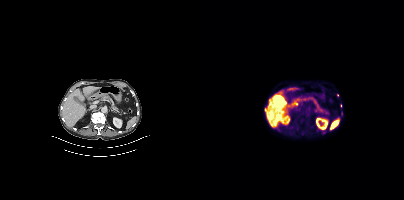
Coordinates are pixels of the whole 404×200 image, on the PET (right) panel. (showing 3 of 4 foci) Small PSMA-avid foci (2 to 4 PET voxels across) near (center x, center y): (265, 109); (341, 113); (337, 94).